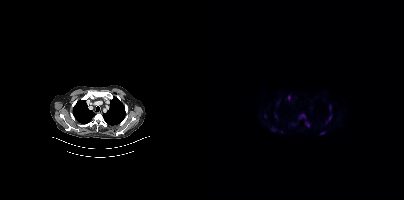
Left: CT. Right: PSMA PET, same axial level, [18F]PSMA-1007 tracer. Acquired on Siemens Biograph mCT Flow 20. Slice position z = -330 mm. PET matrix 200×200, 4.1 mm in-plane voxel size. Coordinates are pixels of the whole 404×200 image, on the PET (right) panel. (showing 7 of 11 foci) PSMA-avid tumor lesion bounding boxes (x1, y1, x2, y2): x1=298 y1=112 x2=305 y2=118 / x1=288 y1=96 x2=290 y2=100 / x1=329 y1=115 x2=331 y2=120 / x1=329 y1=105 x2=331 y2=110 / x1=320 y1=132 x2=324 y2=134. Small PSMA-avid foci (2 to 4 PET voxels across) near (center x, center y): (307, 124) / (326, 121).